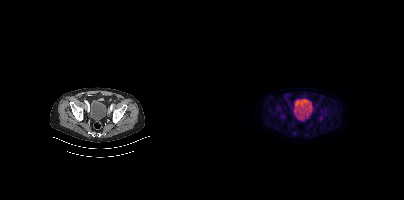
Technique: Paired axial CT (left) and PSMA PET (right), 18F tracer. slice 98 of 409. PET matrix 200×200, 4.1 mm in-plane voxel size.
Findings: This slice has no annotated PSMA-avid lesion.